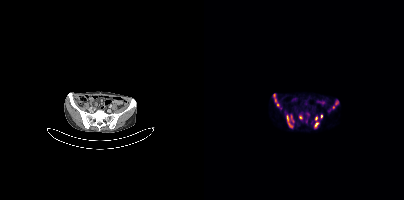
Coordinates are pixels of the whole 404×200 image, on the PET (right) panel. (showing 8 of 9 foci) PSMA-avid tumor lesion bounding boxes (x1, y1, x2, y2): x1=273 y1=94 x2=279 y2=106; x1=287 y1=116 x2=288 y2=123. Small PSMA-avid foci (2 to 4 PET voxels across) near (center x, center y): (316, 124); (335, 102); (333, 107); (321, 116); (300, 117); (316, 118).
modality: PSMA PET/CT | tracer: 68Ga-PSMA | view: axial